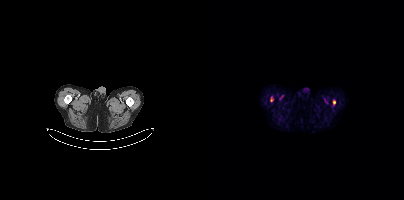
Technique: Left: CT. Right: PSMA PET, same axial level, [18F]PSMA-1007 tracer. PET matrix 200×200, 4.1 mm in-plane voxel size.
Findings: Coordinates are pixels of the whole 404×200 image, on the PET (right) panel. PSMA-avid tumor lesion bounding boxes (x0, y0)-(x1, y1): (270, 97)-(273, 101) | (333, 100)-(335, 104).